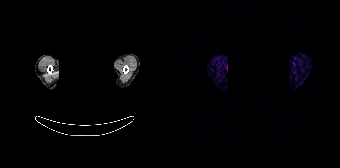
Findings: This slice has no annotated PSMA-avid lesion.
Technique: Two-panel axial: CT | PSMA PET, [68Ga]Ga-PSMA-11 tracer. acquired on Siemens Biograph 64-4R TruePoint. slice 185 of 195. PET matrix 168×168, 4.1 mm in-plane voxel size.
Note: Facial anatomy redacted by setting a rectangular region of the head to black.